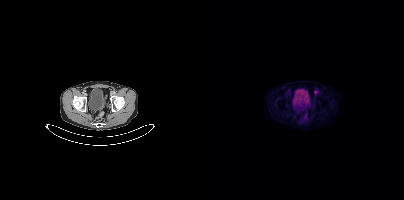
Findings: No tumor lesions annotated on this slice.
- Two-panel axial: CT | PSMA PET, [18F]PSMA-1007 tracer
- acquired on Siemens Biograph mCT Flow 20